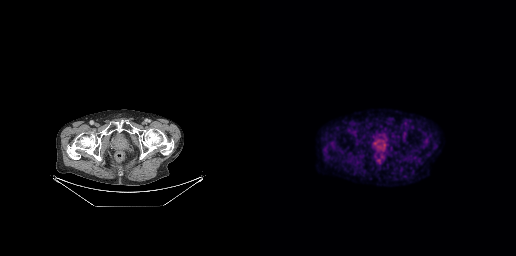
No tumor lesions annotated on this slice.